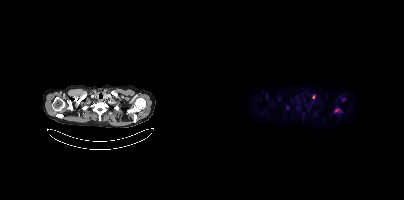
{"image_size":[404,200],"boxes_on":"pet_panel","coord_format":"x0,y0,x1,y1","partial":true,"lesion_bboxes":[[335,108,340,112]],"small_foci_centers":[[313,96]],"modality":"PSMA PET/CT","view":"axial","tracer":"18F-PSMA"}